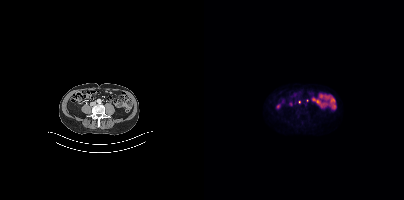
- Two-panel axial: CT | PSMA PET, [18F]PSMA-1007 tracer
- slice 144 of 411
- PET matrix 200×200, 4.1 mm in-plane voxel size
Findings: Coordinates are pixels of the whole 404×200 image, on the PET (right) panel. (showing 1 of 2 foci) Small PSMA-avid focus (2 to 4 PET voxels across) near (center x, center y): (299, 102).